- Two-panel axial: CT | PSMA PET, 18F tracer
- slice 224 of 391
- PET matrix 200×200, 4.1 mm in-plane voxel size
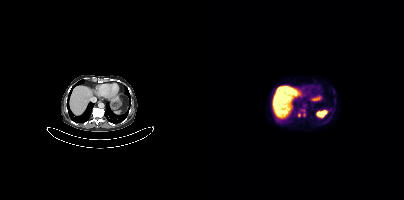
Findings: Coordinates are pixels of the whole 404×200 image, on the PET (right) panel. Small PSMA-avid foci (2 to 4 PET voxels across) near (center x, center y): (299, 114), (304, 114), (303, 110).